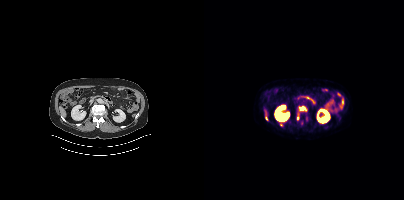
Coordinates are pixels of the whole 404×200 image, on the PET (right) panel. PSMA-avid tumor lesion bounding box (x0,y0,x1,y1): [299,106,306,110]. Small PSMA-avid foci (2 to 4 PET voxels across) near (center x, center y): (266, 118) (297, 118).